Two-panel axial: CT | PSMA PET, 18F-PSMA tracer. Slice 130 of 263.
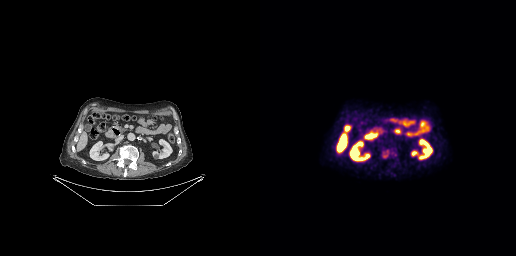
Coordinates are pixels of the whole 516×256 image, on the PET (right) panel. PSMA-avid tumor lesion bounding boxes:
| # | x0 | y0 | x1 | y1 |
|---|---|---|---|---|
| 1 | 381 | 149 | 390 | 158 |